Paired axial CT (left) and PSMA PET (right), 18F-PSMA tracer. PET matrix 200×200, 4.1 mm in-plane voxel size.
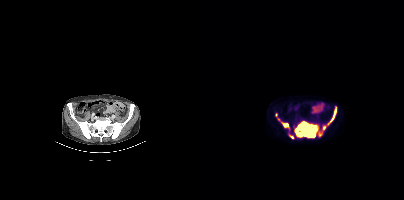
Coordinates are pixels of the whole 404×200 image, on the PET (right) panel. PSMA-avid tumor lesion bounding boxes:
| # | x0 | y0 | x1 | y1 |
|---|---|---|---|---|
| 1 | 294 | 107 | 336 | 137 |
| 2 | 281 | 122 | 288 | 127 |
Small PSMA-avid foci (2 to 4 PET voxels across) near (center x, center y): (291, 136); (276, 115); (278, 119).